Technique: Paired axial CT (left) and PSMA PET (right), 18F tracer. acquired on Siemens Biograph mCT Flow 20.
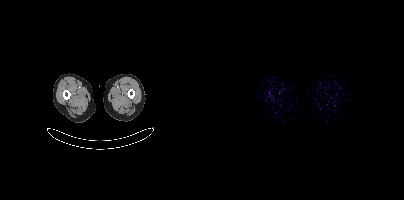
Findings: Only PSMA-avid lesion pieces thinner than 2 PET voxels on this slice (not listed).